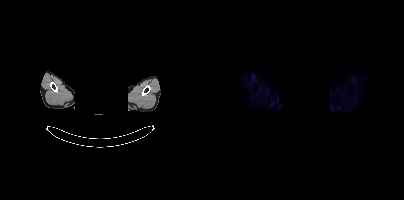
Left: CT. Right: PSMA PET, same axial level, [18F]PSMA-1007 tracer. PET matrix 200×200, 4.1 mm in-plane voxel size. Head region blanked for anonymization (face removed). No PSMA-avid tumor lesions on this slice.